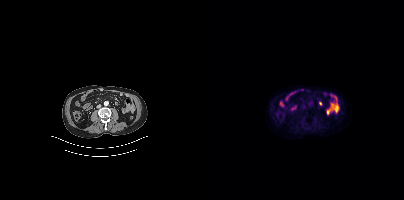
Technique: Two-panel axial: CT | PSMA PET, 18F tracer. acquired on Siemens Biograph mCT Flow 20. PET matrix 200×200, 4.1 mm in-plane voxel size.
Findings: No PSMA-avid tumor lesions on this slice.